Left: CT. Right: PSMA PET, same axial level, 18F tracer. Acquired on Siemens Biograph mCT Flow 20. De-identified by setting a box covering the face to black before release.
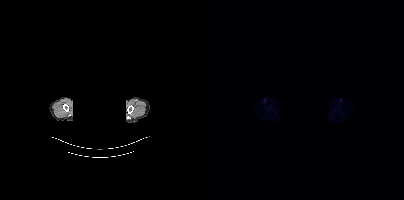
Negative for PSMA-avid disease on this slice.